Left: CT. Right: PSMA PET, same axial level, 68Ga-PSMA tracer. Acquired on Siemens Biograph mCT Flow 20.
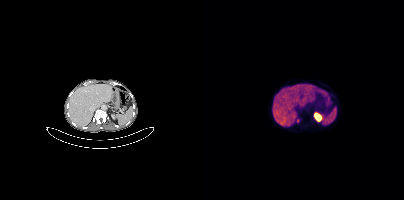
Coordinates are pixels of the whole 404×200 image, on the PET (right) panel. Small PSMA-avid focus (2 to 4 PET voxels across) near (center x, center y): (297, 120).